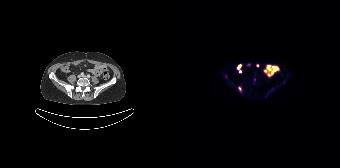
Coordinates are pixels of the whole 340×168 image, on the PET (right) panel. (showing 1 of 2 foci) PSMA-avid tumor lesion bounding box (x1, y1, x2, y2): x1=239 y1=87 x2=241 y2=91.